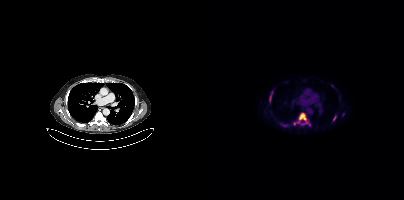
{"modality":"PSMA PET/CT","view":"axial","tracer":"18F-PSMA","image_size":[404,200],"boxes_on":"pet_panel","coord_format":"x0,y0,x1,y1","lesion_bboxes":[[294,113,307,124],[269,91,272,101],[280,123,285,127],[333,116,336,120]],"small_foci_centers":[[343,114],[332,85],[309,124]]}